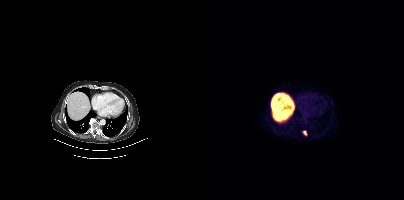
Two-panel axial: CT | PSMA PET, 18F tracer. Acquired on Siemens Biograph mCT Flow 20.
Coordinates are pixels of the whole 404×200 image, on the PET (right) panel. PSMA-avid tumor lesion bounding boxes:
| # | x0 | y0 | x1 | y1 |
|---|---|---|---|---|
| 1 | 302 | 130 | 307 | 135 |